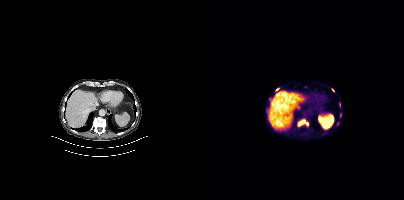
modality: PSMA PET/CT | tracer: 18F-PSMA | view: axial | PET matrix: 200×200
Coordinates are pixels of the whole 404×200 image, on the PET (right) panel. (showing 6 of 7 foci) PSMA-avid tumor lesion bounding boxes (x1, y1, x2, y2): x1=298 y1=120 x2=308 y2=125 / x1=266 y1=108 x2=268 y2=113. Small PSMA-avid foci (2 to 4 PET voxels across) near (center x, center y): (277, 89) / (340, 114) / (333, 90) / (339, 105).